- Two-panel axial: CT | PSMA PET, 18F tracer
- slice 211 of 263
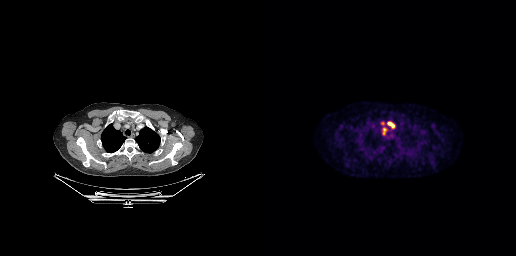
Findings: Coordinates are pixels of the whole 516×256 image, on the PET (right) panel. (showing 2 of 3 foci) PSMA-avid tumor lesion bounding boxes (x0,y0,x1,y1): [387,122,394,127] [383,128,385,133].